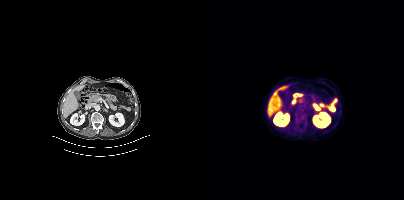
This slice has no annotated PSMA-avid lesion.